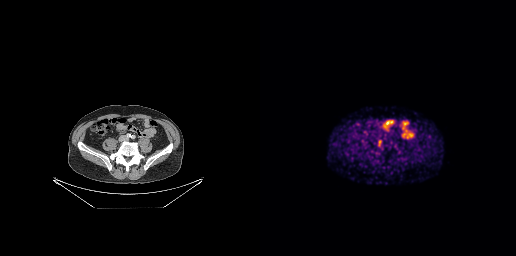
modality: PSMA PET/CT | tracer: [68Ga]Ga-PSMA-11 | view: axial
Coordinates are pixels of the whole 516×256 image, on the PET (right) panel. PSMA-avid tumor lesion bounding box (x0, y0)-(x1, y1): (378, 140)-(381, 145).